modality: PSMA PET/CT | tracer: 18F-PSMA | view: axial | PET matrix: 200×200
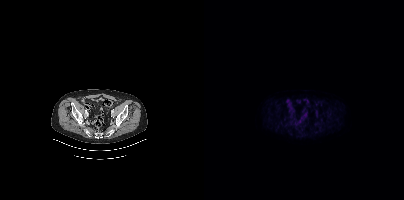
Negative for PSMA-avid disease on this slice.